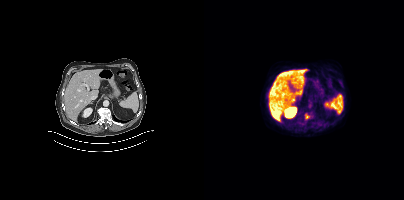
Coordinates are pixels of the whole 404×200 image, on the PET (right) panel. PSMA-avid tumor lesion bounding box (x1, y1, x2, y2): x1=305 y1=114 x2=309 y2=118.